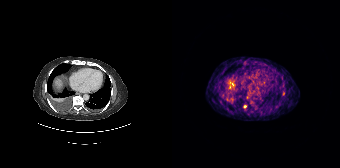
Findings: Coordinates are pixels of the whole 340×168 image, on the PET (right) panel. Small PSMA-avid foci (2 to 4 PET voxels across) near (center x, center y): (245, 106) / (283, 93).
Technique: Two-panel axial: CT | PSMA PET, [68Ga]Ga-PSMA-11 tracer. PET matrix 168×168, 4.1 mm in-plane voxel size.